- Two-panel axial: CT | PSMA PET, 68Ga-PSMA tracer
- acquired on Siemens Biograph 64-4R TruePoint
- slice 56 of 195
- PET matrix 168×168, 4.1 mm in-plane voxel size
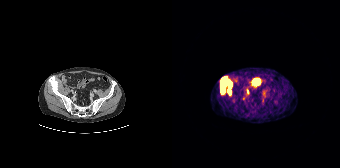
Findings: Coordinates are pixels of the whole 340×168 image, on the PET (right) panel. PSMA-avid tumor lesion bounding box (x1, y1, x2, y2): x1=220 y1=76 x2=232 y2=95.